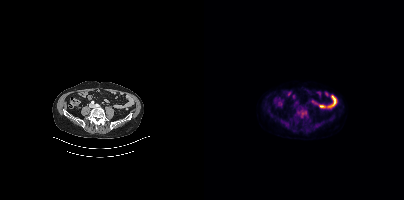
Technique: Two-panel axial: CT | PSMA PET, 18F tracer. slice position z = 51 mm. PET matrix 200×200, 4.1 mm in-plane voxel size.
Findings: Coordinates are pixels of the whole 404×200 image, on the PET (right) panel. PSMA-avid tumor lesion bounding box (x0,y0,x1,y1): [298,109,306,117].